Paired axial CT (left) and PSMA PET (right), 18F tracer. Acquired on Siemens Biograph mCT Flow 20. Slice 169 of 448.
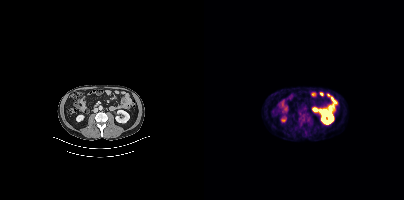
Coordinates are pixels of the whole 404×200 image, on the PET (right) panel. PSMA-avid tumor lesion bounding box (x0,y0,x1,y1): [298,113,311,124].